Left: CT. Right: PSMA PET, same axial level, 68Ga-PSMA tracer. Acquired on GE Discovery 690. PET matrix 256×256, 2.7 mm in-plane voxel size.
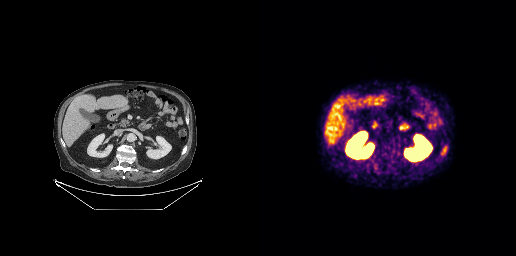
No PSMA-avid tumor lesions on this slice.